Paired axial CT (left) and PSMA PET (right), 68Ga-PSMA tracer. Acquired on Siemens Biograph 64-4R TruePoint. PET matrix 168×168, 4.1 mm in-plane voxel size.
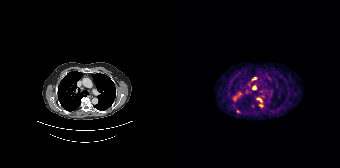
Coordinates are pixels of the whole 340×168 image, on the PET (right) panel. PSMA-avid tumor lesion bounding boxes:
| # | x0 | y0 | x1 | y1 |
|---|---|---|---|---|
| 1 | 257 | 98 | 261 | 101 |
| 2 | 252 | 77 | 256 | 79 |
Small PSMA-avid foci (2 to 4 PET voxels across) near (center x, center y): (254, 87); (237, 111); (261, 91); (261, 105).